Technique: Paired axial CT (left) and PSMA PET (right), [18F]PSMA-1007 tracer.
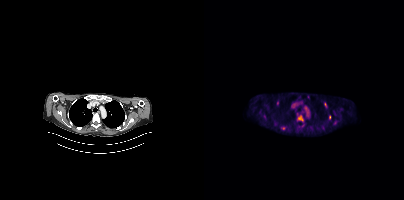
Findings: Coordinates are pixels of the whole 404×200 image, on the PET (right) panel. (showing 4 of 5 foci) PSMA-avid tumor lesion bounding boxes (x0,y0,x1,y1): [298,115,303,121]; [281,127,285,129]; [324,103,326,107]; [329,115,330,119].